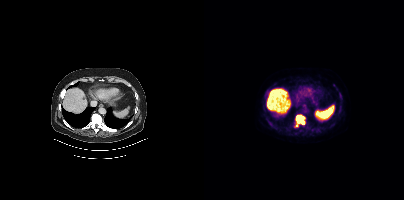
{"modality":"PSMA PET/CT","view":"axial","tracer":"18F","image_size":[404,200],"boxes_on":"pet_panel","coord_format":"x0,y0,x1,y1","partial":true,"lesion_bboxes":[[295,115,304,126],[316,129,320,133]],"small_foci_centers":[[339,109],[311,129],[340,95],[270,123]]}